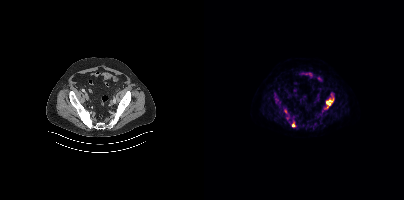
Coordinates are pixels of the whole 404×200 image, on the PET (right) panel. (showing 3 of 5 foci) PSMA-avid tumor lesion bounding box (x0,y0,x1,y1): [326,96,333,105]. Small PSMA-avid foci (2 to 4 PET voxels across) near (center x, center y): (293, 124), (285, 111).